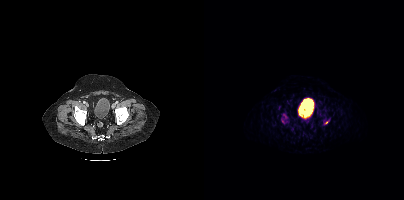
Paired axial CT (left) and PSMA PET (right), [68Ga]Ga-PSMA-11 tracer. Coordinates are pixels of the whole 404×200 image, on the PET (right) panel. (showing 1 of 2 foci) PSMA-avid tumor lesion bounding box (x0,y0,x1,y1): [323,119,329,125].